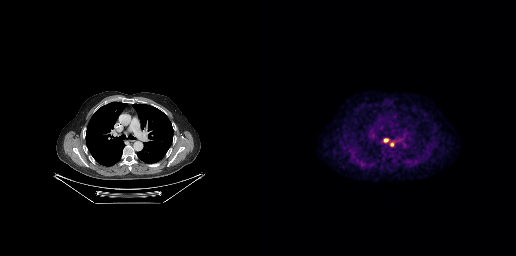
Findings: Coordinates are pixels of the whole 516×256 image, on the PET (right) panel. PSMA-avid tumor lesion bounding box (x0, y0)-(x1, y1): (384, 139)-(388, 141). Small PSMA-avid focus (2 to 4 PET voxels across) near (center x, center y): (392, 144).
- Two-panel axial: CT | PSMA PET, [18F]PSMA-1007 tracer
- acquired on GE Discovery 690